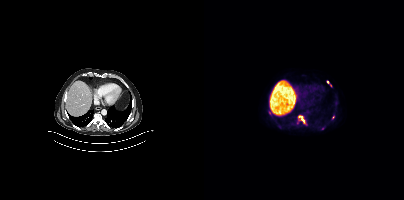
Coordinates are pixels of the whole 404×200 image, on the PET (right) panel. (showing 4 of 5 foci) PSMA-avid tumor lesion bounding box (x0,y0,x1,y1): [298,115,305,123]. Small PSMA-avid foci (2 to 4 PET voxels across) near (center x, center y): (270, 112) (333, 117) (328, 82).